modality: PSMA PET/CT | tracer: 68Ga | view: axial | PET matrix: 168×168
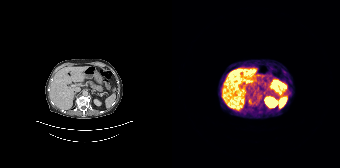
Negative for PSMA-avid disease on this slice.